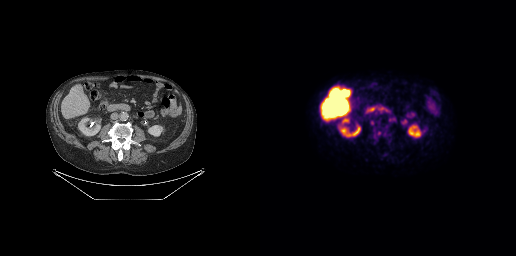
{"modality":"PSMA PET/CT","view":"axial","tracer":"[18F]PSMA-1007","image_size":[516,256],"boxes_on":"pet_panel","coord_format":"x0,y0,x1,y1","lesion_bboxes":[],"small_foci_centers":[[379,132],[390,120]]}